Two-panel axial: CT | PSMA PET, 68Ga-PSMA tracer.
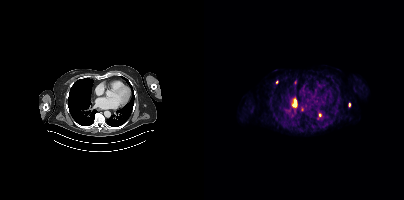
Coordinates are pixels of the whole 404×200 image, on the PET (right) panel. PSMA-avid tumor lesion bounding boxes:
| # | x0 | y0 | x1 | y1 |
|---|---|---|---|---|
| 1 | 294 | 99 | 296 | 106 |
Small PSMA-avid foci (2 to 4 PET voxels across) near (center x, center y): (276, 82); (319, 115); (295, 82); (349, 104); (301, 109).